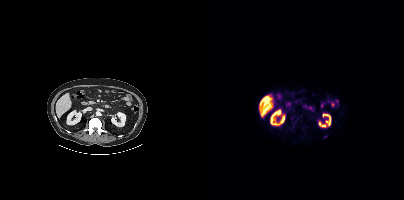
{"image_size":[404,200],"boxes_on":"pet_panel","coord_format":"x0,y0,x1,y1","lesion_bboxes":[],"small_foci_centers":[[325,136]],"modality":"PSMA PET/CT","view":"axial","tracer":"18F"}